Two-panel axial: CT | PSMA PET, 18F-PSMA tracer. Acquired on Siemens Biograph mCT Flow 20. Slice 143 of 435. PET matrix 200×200, 4.1 mm in-plane voxel size.
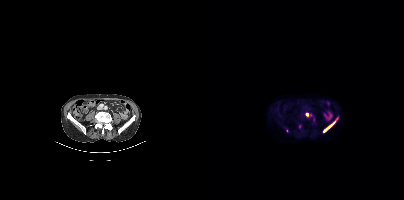
Coordinates are pixels of the whole 404×200 image, on the PET (right) panel. PSMA-avid tumor lesion bounding boxes (partial; 1 more focus not listed):
| # | x0 | y0 | x1 | y1 |
|---|---|---|---|---|
| 1 | 324 | 123 | 333 | 131 |
| 2 | 306 | 113 | 311 | 116 |
| 3 | 334 | 118 | 337 | 122 |